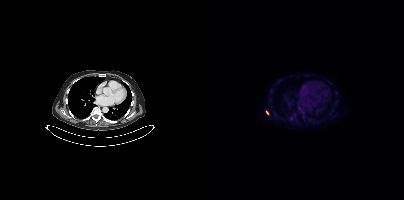
Left: CT. Right: PSMA PET, same axial level, [18F]PSMA-1007 tracer. Acquired on Siemens Biograph mCT Flow 20. Slice position z = 180 mm. PET matrix 200×200, 4.1 mm in-plane voxel size. Coordinates are pixels of the whole 404×200 image, on the PET (right) panel. Small PSMA-avid focus (2 to 4 PET voxels across) near (center x, center y): (267, 112).